- Paired axial CT (left) and PSMA PET (right), [18F]PSMA-1007 tracer
- acquired on Siemens Biograph mCT Flow 20
- PET matrix 200×200, 4.1 mm in-plane voxel size
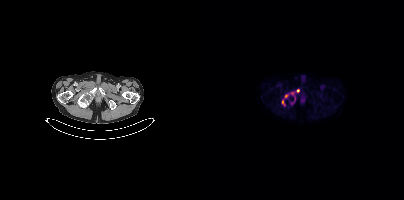
Findings: Coordinates are pixels of the whole 404×200 image, on the PET (right) panel. PSMA-avid tumor lesion bounding boxes (x0, y0)-(x1, y1): (289, 89)-(299, 104) | (282, 100)-(284, 105). Small PSMA-avid focus (2 to 4 PET voxels across) near (center x, center y): (286, 95).